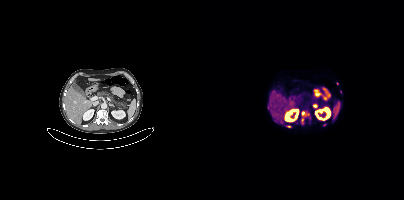
- Two-panel axial: CT | PSMA PET, 18F tracer
Findings: Coordinates are pixels of the whole 404×200 image, on the PET (right) panel. (showing 6 of 9 foci) PSMA-avid tumor lesion bounding boxes (x0, y0)-(x1, y1): (301, 111)-(306, 115); (313, 104)-(317, 107). Small PSMA-avid foci (2 to 4 PET voxels across) near (center x, center y): (302, 123); (324, 124); (302, 119); (289, 126).